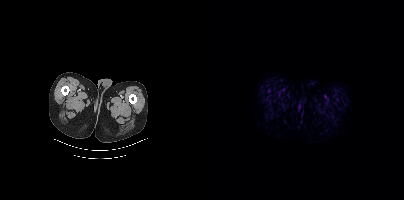
Left: CT. Right: PSMA PET, same axial level, [18F]PSMA-1007 tracer. PET matrix 200×200, 4.1 mm in-plane voxel size. This slice has no annotated PSMA-avid lesion.